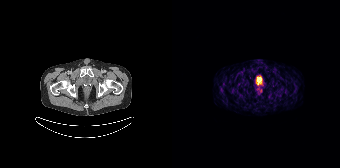
Negative for PSMA-avid disease on this slice. Two-panel axial: CT | PSMA PET, [68Ga]Ga-PSMA-11 tracer. Acquired on Siemens Biograph 64-4R TruePoint. Slice 44 of 195.